modality: PSMA PET/CT | tracer: 68Ga | view: axial
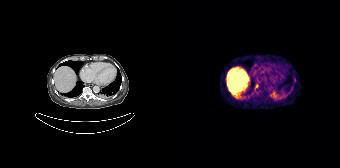
Coordinates are pixels of the whole 340×168 image, on the PET (right) panel. PSMA-avid tumor lesion bounding box (x0, y0)-(x1, y1): (255, 84)-(258, 88).